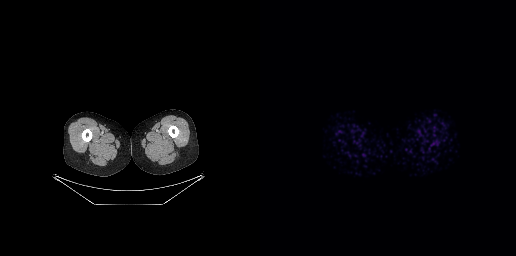
Negative for PSMA-avid disease on this slice. Paired axial CT (left) and PSMA PET (right), 18F tracer. Slice 3 of 263.